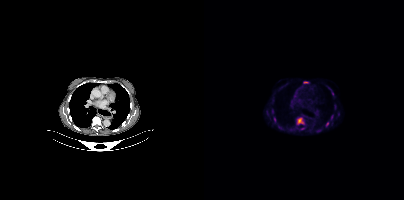
{"modality":"PSMA PET/CT","view":"axial","tracer":"18F-PSMA","image_size":[404,200],"boxes_on":"pet_panel","coord_format":"x0,y0,x1,y1","partial":true,"lesion_bboxes":[[297,117,304,124],[303,81,308,83],[274,117,275,121]],"small_foci_centers":[[332,93],[326,124],[302,128]]}